- Paired axial CT (left) and PSMA PET (right), 68Ga-PSMA tracer
- acquired on Siemens Biograph 64-4R TruePoint
- PET matrix 168×168, 4.1 mm in-plane voxel size
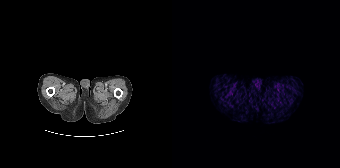
Findings: No PSMA-avid tumor lesions on this slice.